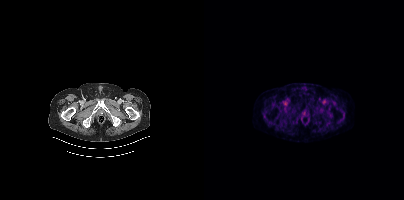
Findings: No PSMA-avid tumor lesions on this slice.
- Left: CT. Right: PSMA PET, same axial level, [18F]PSMA-1007 tracer
- acquired on Siemens Biograph mCT Flow 20